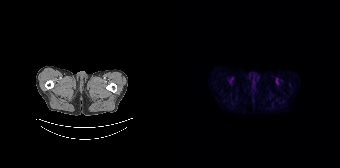
- Left: CT. Right: PSMA PET, same axial level, 18F-PSMA tracer
- acquired on Siemens Biograph 64-4R TruePoint
- slice position z = -1356 mm
Findings: No tumor lesions annotated on this slice.